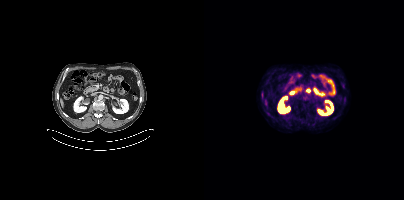
Findings: This slice has no annotated PSMA-avid lesion.
- Paired axial CT (left) and PSMA PET (right), 18F tracer